- Left: CT. Right: PSMA PET, same axial level, 18F-PSMA tracer
- slice position z = -1141 mm
- PET matrix 200×200, 4.1 mm in-plane voxel size
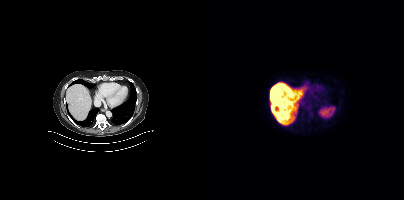
Findings: No tumor lesions annotated on this slice.